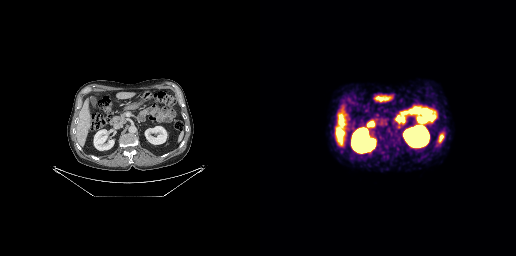
{"modality":"PSMA PET/CT","view":"axial","tracer":"68Ga-PSMA","image_size":[516,256],"boxes_on":"pet_panel","coord_format":"x0,y0,x1,y1","psma_avid_lesions":false}